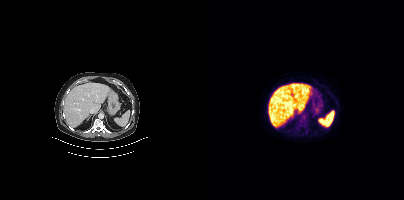
Technique: Paired axial CT (left) and PSMA PET (right), 18F tracer. slice 205 of 381. PET matrix 200×200, 4.1 mm in-plane voxel size.
Findings: This slice has no annotated PSMA-avid lesion.